modality: PSMA PET/CT | tracer: 18F-PSMA | view: axial | PET matrix: 200×200
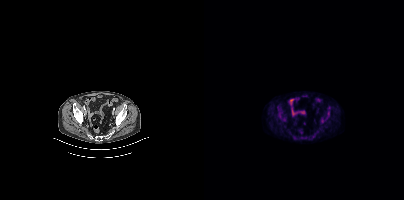
Coordinates are pixels of the whole 404×200 image, on the PET (right) panel. (showing 1 of 3 foci) PSMA-avid tumor lesion bounding box (x0, y0)-(x1, y1): (320, 117)-(327, 123).